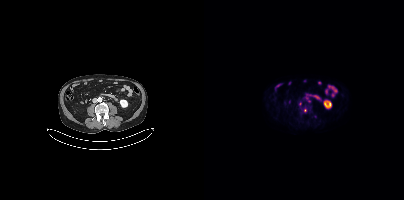
{"modality":"PSMA PET/CT","view":"axial","tracer":"18F-PSMA","image_size":[404,200],"boxes_on":"pet_panel","coord_format":"x0,y0,x1,y1","partial":true,"lesion_bboxes":[],"small_foci_centers":[[305,110]]}